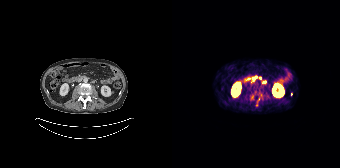
Left: CT. Right: PSMA PET, same axial level, 68Ga-PSMA tracer. Acquired on Siemens Biograph 64-4R TruePoint. Slice position z = -734 mm. PET matrix 168×168, 4.1 mm in-plane voxel size. Coordinates are pixels of the whole 340×168 image, on the PET (right) panel. (showing 4 of 6 foci) PSMA-avid tumor lesion bounding boxes (x0, y0)-(x1, y1): (250, 94)-(253, 100) / (262, 81)-(266, 83). Small PSMA-avid foci (2 to 4 PET voxels across) near (center x, center y): (260, 78) / (254, 78).